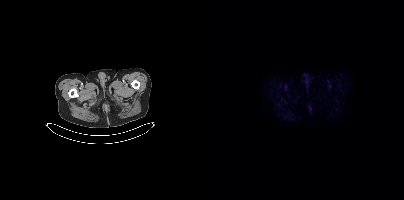
Negative for PSMA-avid disease on this slice.
modality: PSMA PET/CT | tracer: 18F | view: axial